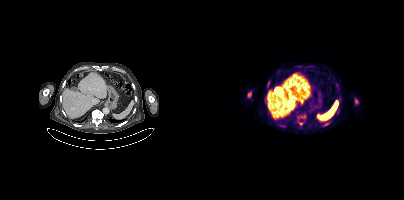
Technique: Two-panel axial: CT | PSMA PET, 18F-PSMA tracer. acquired on Siemens Biograph mCT Flow 20.
Findings: Coordinates are pixels of the whole 404×200 image, on the PET (right) panel. PSMA-avid tumor lesion bounding boxes (x1, y1, x2, y2): x1=247 y1=92 x2=251 y2=97; x1=355 y1=99 x2=358 y2=103; x1=298 y1=122 x2=303 y2=125.